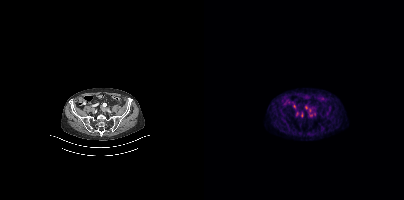
{"image_size":[404,200],"boxes_on":"pet_panel","coord_format":"x0,y0,x1,y1","partial":true,"lesion_bboxes":[],"small_foci_centers":[[294,105],[302,115],[310,116],[306,108],[314,114]],"modality":"PSMA PET/CT","view":"axial","tracer":"[68Ga]Ga-PSMA-11"}